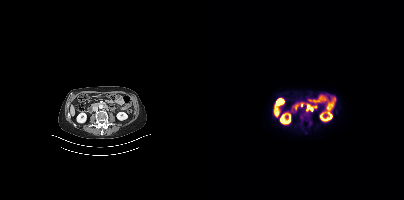
modality: PSMA PET/CT | tracer: 18F-PSMA | view: axial
Coordinates are pixels of the whole 404×200 image, on the PET (right) panel. Small PSMA-avid foci (2 to 4 PET voxels across) near (center x, center y): (311, 109); (307, 108).